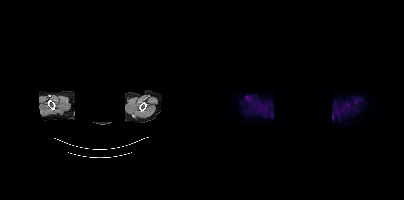
- privacy masking over the head, with the pixels inside a rectangle set to black
- Two-panel axial: CT | PSMA PET, 18F tracer
- slice 382 of 438
- PET matrix 200×200, 4.1 mm in-plane voxel size
Findings: This slice has no annotated PSMA-avid lesion.